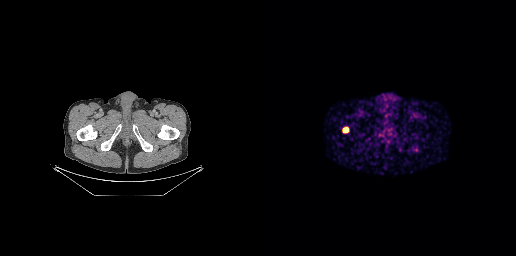
Coordinates are pixels of the whole 516×256 image, on the PET (right) panel. PSMA-avid tumor lesion bounding box (x0, y0)-(x1, y1): (343, 127)-(348, 132).
modality: PSMA PET/CT | tracer: 68Ga-PSMA | view: axial